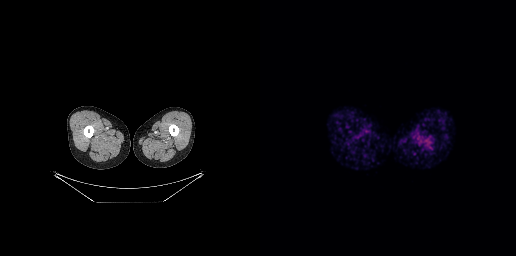
{"modality":"PSMA PET/CT","view":"axial","tracer":"68Ga-PSMA","image_size":[516,256],"boxes_on":"pet_panel","coord_format":"x0,y0,x1,y1","psma_avid_lesions":false}